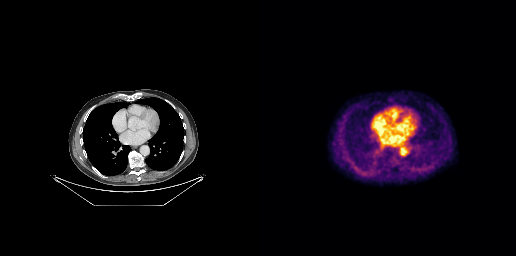
Findings: Negative for PSMA-avid disease on this slice.
Technique: Left: CT. Right: PSMA PET, same axial level, 18F tracer. acquired on GE Discovery 690.